Two-panel axial: CT | PSMA PET, 18F tracer. Acquired on Siemens Biograph mCT Flow 20.
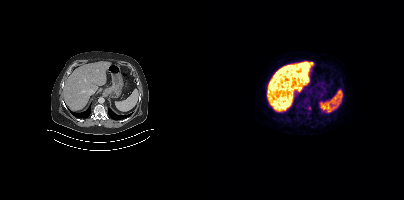
Coordinates are pixels of the whole 404×200 image, on the PET (right) panel. PSMA-avid tumor lesion bounding boxes:
| # | x0 | y0 | x1 | y1 |
|---|---|---|---|---|
| 1 | 306 | 106 | 311 | 110 |